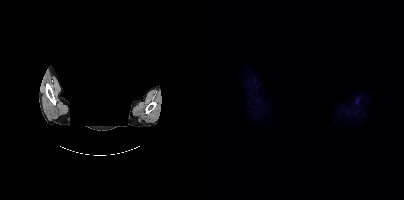
{"modality":"PSMA PET/CT","view":"axial","tracer":"18F","image_size":[404,200],"boxes_on":"pet_panel","coord_format":"x0,y0,x1,y1","psma_avid_lesions":false,"de-identification":"privacy mask over head"}